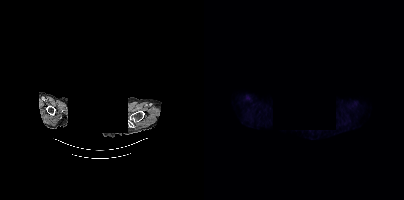
{"modality":"PSMA PET/CT","view":"axial","tracer":"[18F]PSMA-1007","image_size":[404,200],"boxes_on":"pet_panel","coord_format":"x0,y0,x1,y1","de-identification":"face masked with black rectangle","psma_avid_lesions":false}